Left: CT. Right: PSMA PET, same axial level, [18F]PSMA-1007 tracer. Slice 247 of 356. PET matrix 200×200, 4.1 mm in-plane voxel size.
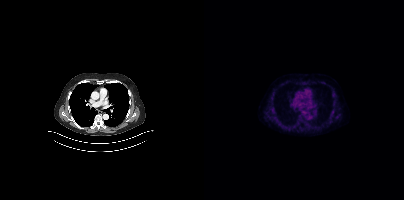
No tumor lesions annotated on this slice.